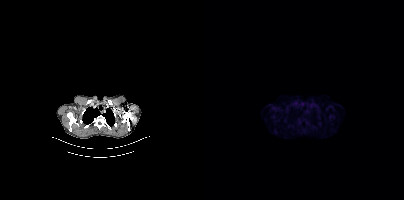
Two-panel axial: CT | PSMA PET, [18F]PSMA-1007 tracer. Acquired on Siemens Biograph mCT Flow 20. PET matrix 200×200, 4.1 mm in-plane voxel size. No PSMA-avid tumor lesions on this slice.